Head region blanked for anonymization (face removed).
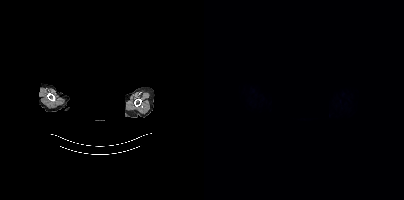
Negative for PSMA-avid disease on this slice.